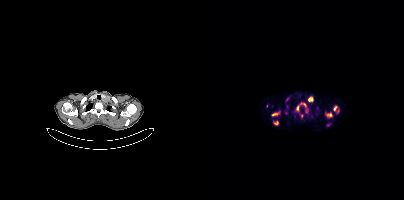
Coordinates are pixels of the whole 404×200 image, on the PET (right) panel. (showing 10 of 12 foci) PSMA-avid tumor lesion bounding boxes (x0, y0)-(x1, y1): (308, 96)-(313, 101) | (326, 113)-(332, 117) | (295, 106)-(299, 112) | (272, 112)-(279, 115) | (274, 121)-(278, 124) | (333, 106)-(336, 110). Small PSMA-avid foci (2 to 4 PET voxels across) near (center x, center y): (301, 115) | (305, 104) | (337, 111) | (305, 112).
modality: PSMA PET/CT | tracer: 68Ga-PSMA | view: axial | PET matrix: 200×200